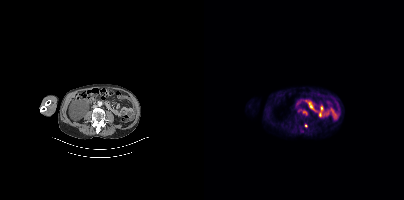
Technique: Left: CT. Right: PSMA PET, same axial level, 18F tracer.
Findings: Coordinates are pixels of the whole 404×200 image, on the PET (right) panel. PSMA-avid tumor lesion bounding boxes (x0,y0,x1,y1): [297,109,301,112] [303,111,307,114]. Small PSMA-avid focus (2 to 4 PET voxels across) near (center x, center y): (306, 125).